Left: CT. Right: PSMA PET, same axial level, 18F-PSMA tracer. Acquired on Siemens Biograph mCT Flow 20. Slice 219 of 411. PET matrix 200×200, 4.1 mm in-plane voxel size.
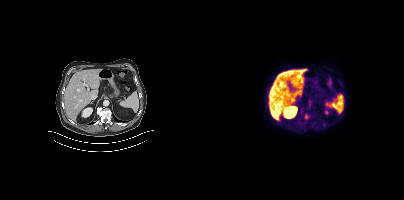
Coordinates are pixels of the whole 404×200 image, on the PET (right) panel. Small PSMA-avid focus (2 to 4 PET voxels across) near (center x, center y): (306, 117).